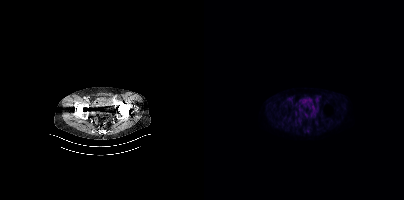
- Left: CT. Right: PSMA PET, same axial level, 18F tracer
- acquired on Siemens Biograph mCT Flow 20
- slice position z = -765 mm
- PET matrix 200×200, 4.1 mm in-plane voxel size
Findings: No PSMA-avid tumor lesions on this slice.